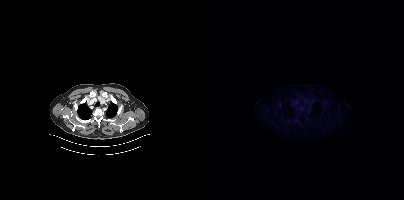
{"modality":"PSMA PET/CT","view":"axial","tracer":"18F","image_size":[404,200],"boxes_on":"pet_panel","coord_format":"x0,y0,x1,y1","lesion_bboxes":[],"small_foci_centers":[[280,104]]}